Any black rectangle over the head is a privacy mask, not anatomy.
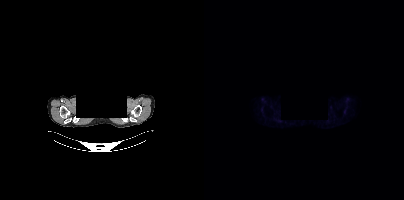
No tumor lesions annotated on this slice.